Technique: Two-panel axial: CT | PSMA PET, 18F tracer. acquired on Siemens Biograph mCT Flow 20.
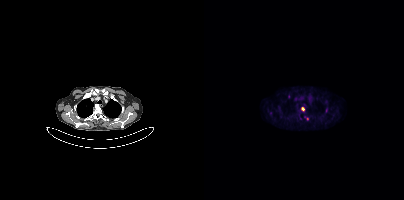
Findings: Coordinates are pixels of the whole 404×200 image, on the PET (right) panel. (showing 2 of 3 foci) Small PSMA-avid foci (2 to 4 PET voxels across) near (center x, center y): (303, 108); (307, 118).